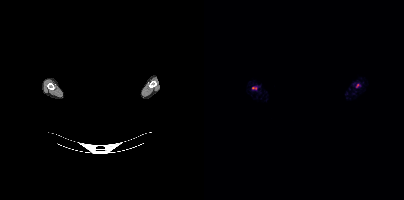
Coordinates are pixels of the whole 404×200 image, on the PET (right) panel. PSMA-avid tumor lesion bounding boxes:
| # | x0 | y0 | x1 | y1 |
|---|---|---|---|---|
| 1 | 252 | 86 | 257 | 89 |
| 2 | 356 | 83 | 360 | 87 |
De-identified by setting a box covering the face to black before release. Left: CT. Right: PSMA PET, same axial level, 18F-PSMA tracer. Slice 371 of 373. PET matrix 200×200, 4.1 mm in-plane voxel size.